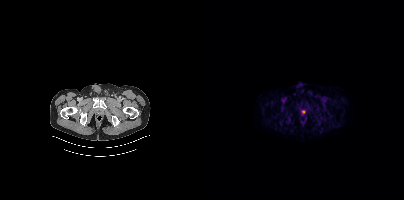
Coordinates are pixels of the whole 404×200 image, on the PET (right) panel. Small PSMA-avid focus (2 to 4 PET voxels across) near (center x, center y): (303, 111).